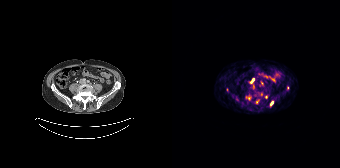
{"image_size":[340,168],"boxes_on":"pet_panel","coord_format":"x0,y0,x1,y1","partial":true,"lesion_bboxes":[[251,78,253,82]],"small_foci_centers":[[266,97],[272,103]],"modality":"PSMA PET/CT","view":"axial","tracer":"68Ga-PSMA"}